modality: PSMA PET/CT | tracer: 68Ga | view: axial
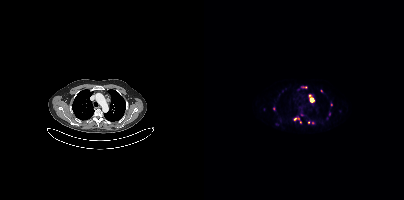
Coordinates are pixels of the whole 404×200 image, on the PET (right) panel. (showing 10 of 11 foci) PSMA-avid tumor lesion bounding boxes (x1, y1, x2, y2): x1=309 y1=95 x2=313 y2=102; x1=301 y1=86 x2=306 y2=88. Small PSMA-avid foci (2 to 4 PET voxels across) near (center x, center y): (274, 108); (301, 114); (321, 91); (295, 119); (308, 122); (331, 104); (329, 113); (300, 122).